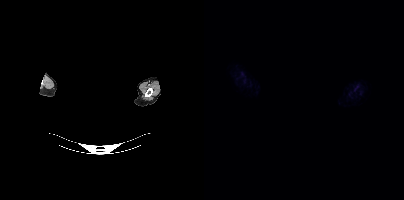
{"modality":"PSMA PET/CT","view":"axial","tracer":"18F","image_size":[404,200],"boxes_on":"pet_panel","coord_format":"x0,y0,x1,y1","de-identification":"head region blanked (face removed)","psma_avid_lesions":false}